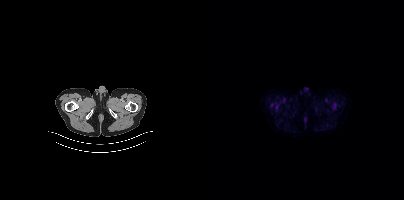
{"image_size":[404,200],"boxes_on":"pet_panel","coord_format":"x0,y0,x1,y1","psma_avid_lesions":false,"modality":"PSMA PET/CT","view":"axial","tracer":"18F-PSMA"}